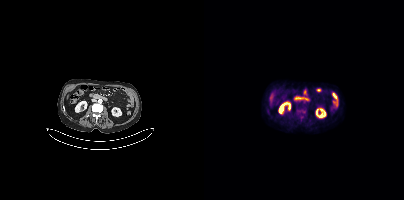
Only PSMA-avid lesion pieces thinner than 2 PET voxels on this slice (not listed).